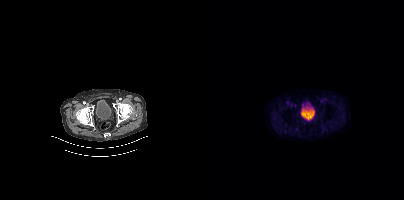
Only PSMA-avid lesion pieces thinner than 2 PET voxels on this slice (not listed).